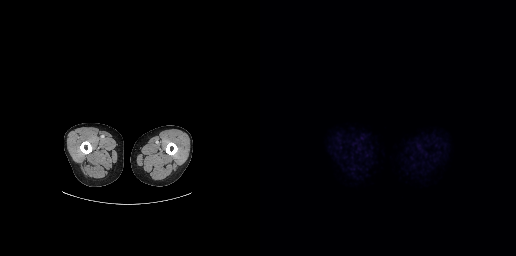
Negative for PSMA-avid disease on this slice.